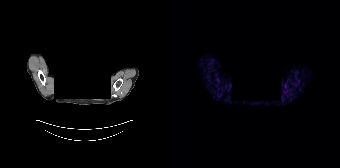
Technique: Paired axial CT (left) and PSMA PET (right), 68Ga-PSMA tracer. acquired on Siemens Biograph 64-4R TruePoint. PET matrix 168×168, 4.1 mm in-plane voxel size.
Note: Head region blanked for anonymization (face removed).
Findings: Negative for PSMA-avid disease on this slice.